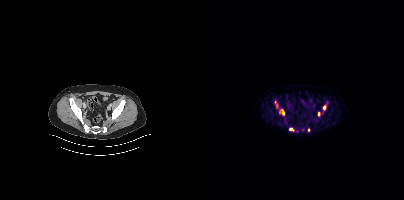
Paired axial CT (left) and PSMA PET (right), 18F-PSMA tracer. PET matrix 200×200, 4.1 mm in-plane voxel size. Coordinates are pixels of the whole 404×200 image, on the PET (right) panel. (showing 5 of 7 foci) PSMA-avid tumor lesion bounding boxes (x1, y1, x2, y2): x1=281 y1=109 x2=284 y2=115 | x1=289 y1=128 x2=293 y2=131. Small PSMA-avid foci (2 to 4 PET voxels across) near (center x, center y): (324, 107) | (318, 113) | (308, 130).